modality: PSMA PET/CT | tracer: 18F-PSMA | view: axial | PET matrix: 200×200
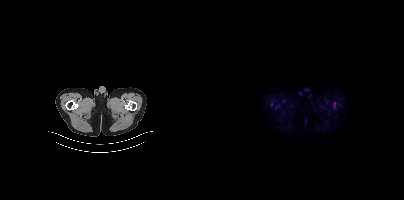
No PSMA-avid tumor lesions on this slice.